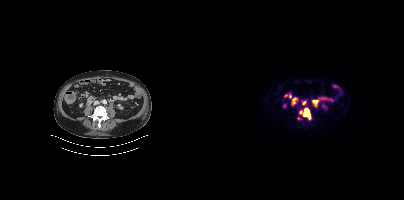
{"modality":"PSMA PET/CT","view":"axial","tracer":"18F-PSMA","image_size":[404,200],"boxes_on":"pet_panel","coord_format":"x0,y0,x1,y1","lesion_bboxes":[[303,108,310,118]],"small_foci_centers":[[304,103],[300,112]]}